Left: CT. Right: PSMA PET, same axial level, 18F-PSMA tracer. Acquired on Siemens Biograph mCT Flow 20. PET matrix 200×200, 4.1 mm in-plane voxel size.
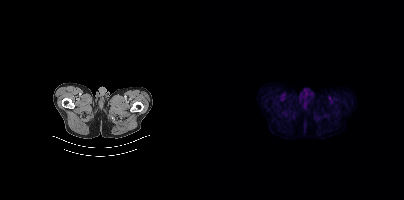
Negative for PSMA-avid disease on this slice.